- Paired axial CT (left) and PSMA PET (right), [18F]PSMA-1007 tracer
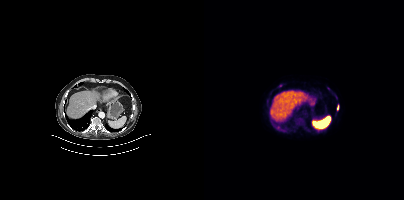
Findings: Coordinates are pixels of the whole 404×200 image, on the PET (right) panel. PSMA-avid tumor lesion bounding box (x0,y0,x1,y1): [337,105,338,109]. Small PSMA-avid foci (2 to 4 PET voxels across) near (center x, center y): (280, 85), (328, 88).